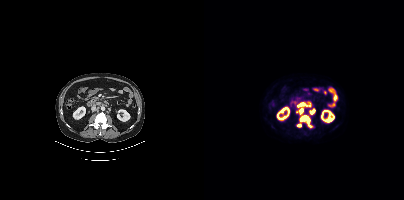
modality: PSMA PET/CT | tracer: 18F | view: axial | PET matrix: 200×200
Coordinates are pixels of the whole 404×200 image, on the PET (right) panel. (showing 6 of 7 foci) PSMA-avid tumor lesion bounding boxes (x1, y1, x2, y2): x1=300 y1=115 x2=311 y2=126; x1=310 y1=109 x2=315 y2=114; x1=299 y1=108 x2=303 y2=113; x1=298 y1=103 x2=304 y2=106; x1=297 y1=124 x2=301 y2=126. Small PSMA-avid focus (2 to 4 PET voxels across) near (center x, center y): (308, 105).